Paired axial CT (left) and PSMA PET (right), [18F]PSMA-1007 tracer.
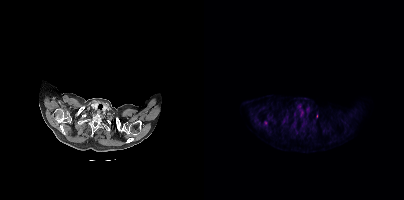
Only PSMA-avid lesion pieces thinner than 2 PET voxels on this slice (not listed).